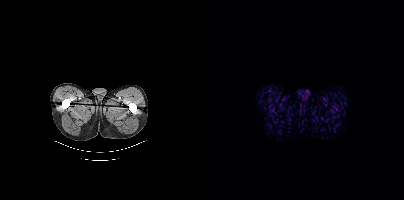
Negative for PSMA-avid disease on this slice.